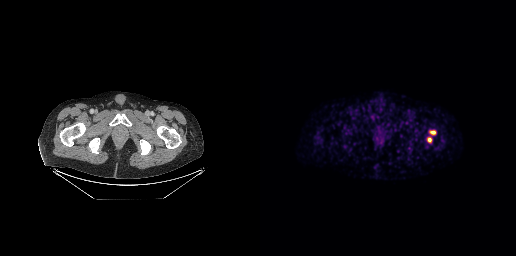
Coordinates are pixels of the whole 516×256 image, on the PET (right) panel. PSMA-avid tumor lesion bounding boxes (x0,y0,x1,y1): [430,130,435,134], [427,137,431,142]. Left: CT. Right: PSMA PET, same axial level, 68Ga-PSMA tracer. Acquired on GE Discovery 690. PET matrix 256×256, 2.7 mm in-plane voxel size.